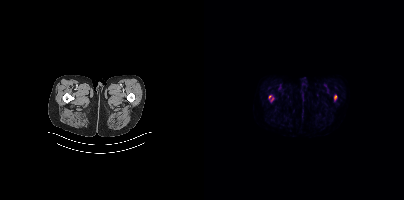
{"modality":"PSMA PET/CT","view":"axial","tracer":"[18F]PSMA-1007","image_size":[404,200],"boxes_on":"pet_panel","coord_format":"x0,y0,x1,y1","lesion_bboxes":[[334,95,336,99]],"small_foci_centers":[[270,96],[272,99]]}